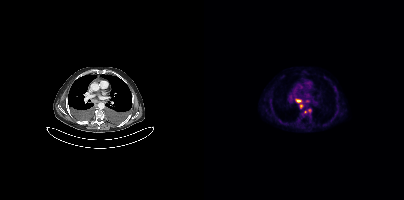
Coordinates are pixels of the whole 404×200 image, on the PET (right) panel. PSMA-avid tumor lesion bounding box (x1, y1, x2, y2): x1=296 y1=99 x2=301 y2=102. Small PSMA-avid foci (2 to 4 PET voxels across) near (center x, center y): (309, 110); (307, 101); (301, 105); (305, 112).